Paired axial CT (left) and PSMA PET (right), [18F]PSMA-1007 tracer. Slice 345 of 417.
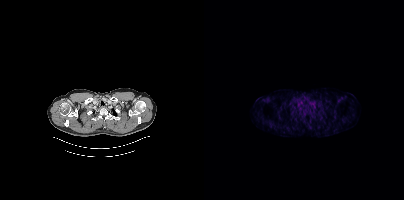
This slice has no annotated PSMA-avid lesion.